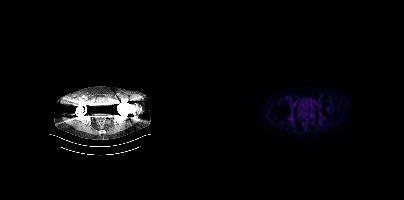
{"image_size":[404,200],"boxes_on":"pet_panel","coord_format":"x0,y0,x1,y1","psma_avid_lesions":false,"modality":"PSMA PET/CT","view":"axial","tracer":"18F-PSMA"}